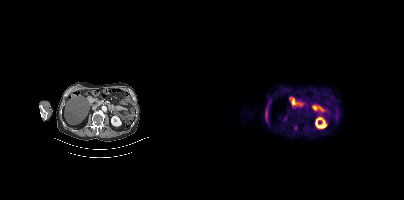
Two-panel axial: CT | PSMA PET, 18F tracer. Slice 192 of 411. Coordinates are pixels of the whole 404×200 image, on the PET (right) panel. Small PSMA-avid focus (2 to 4 PET voxels across) near (center x, center y): (295, 127).